- Left: CT. Right: PSMA PET, same axial level, 18F tracer
- acquired on Siemens Biograph mCT Flow 20
- slice position z = -1288 mm
- PET matrix 200×200, 4.1 mm in-plane voxel size
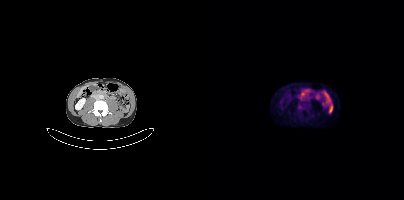
Findings: Coordinates are pixels of the whole 404×200 image, on the PET (right) panel. PSMA-avid tumor lesion bounding box (x1, y1, x2, y2): x1=297 y1=104 x2=303 y2=110.